Two-panel axial: CT | PSMA PET, 18F-PSMA tracer. Slice position z = -1466 mm.
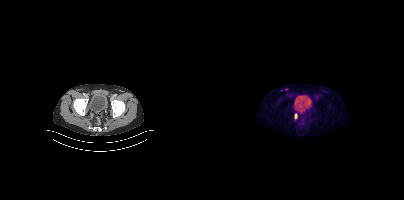
Coordinates are pixels of the whole 404×200 image, on the PET (right) panel. PSMA-avid tumor lesion bounding boxes (partial; 1 more focus not listed):
| # | x0 | y0 | x1 | y1 |
|---|---|---|---|---|
| 1 | 295 | 114 | 297 | 118 |